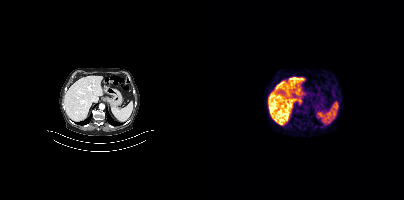
- Two-panel axial: CT | PSMA PET, [68Ga]Ga-PSMA-11 tracer
- acquired on Siemens Biograph mCT Flow 20
- slice 202 of 385
Findings: This slice has no annotated PSMA-avid lesion.